modality: PSMA PET/CT | tracer: 18F | view: axial | PET matrix: 200×200
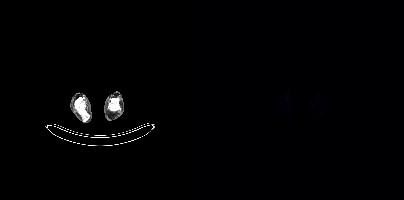
This slice has no annotated PSMA-avid lesion.